Paired axial CT (left) and PSMA PET (right), [18F]PSMA-1007 tracer.
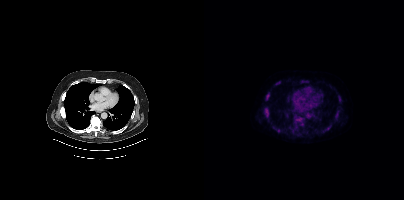
Coordinates are pixels of the whole 404×200 image, on the PET (right) panel. (showing 9 of 11 foci) PSMA-avid tumor lesion bounding boxes (x0,y0,x1,y1): [294,114,302,124]; [264,107,269,118]; [265,92,269,100]; [335,111,339,117]; [302,80,306,83]. Small PSMA-avid foci (2 to 4 PET voxels across) near (center x, center y): (278, 130); (273, 126); (339, 101); (328, 128).